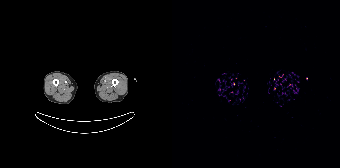
{"modality":"PSMA PET/CT","view":"axial","tracer":"[68Ga]Ga-PSMA-11","image_size":[340,168],"boxes_on":"pet_panel","coord_format":"x0,y0,x1,y1","psma_avid_lesions":false}